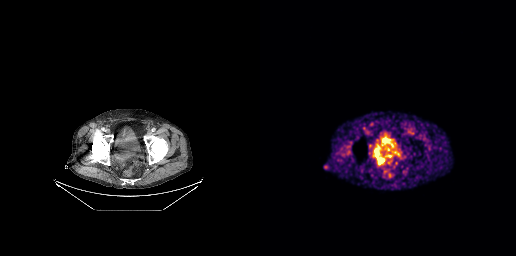
Coordinates are pixels of the whole 516×256 image, on the PET (right) panel. PSMA-avid tumor lesion bounding box (x0, y0)-(x1, y1): (375, 148)-(390, 164).
modality: PSMA PET/CT | tracer: 68Ga | view: axial | PET matrix: 256×256